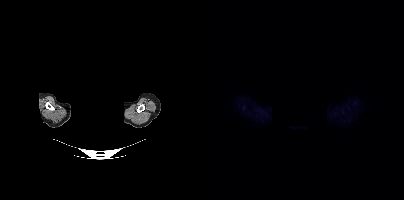
Any black rectangle over the head is a privacy mask, not anatomy. Two-panel axial: CT | PSMA PET, [18F]PSMA-1007 tracer. Slice position z = -776 mm. PET matrix 200×200, 4.1 mm in-plane voxel size. Coordinates are pixels of the whole 404×200 image, on the PET (right) panel. Small PSMA-avid focus (2 to 4 PET voxels across) near (center x, center y): (243, 108).